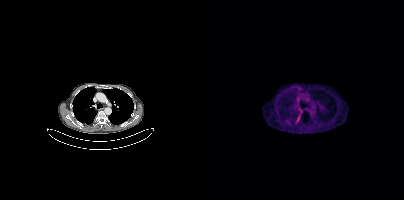
Technique: Paired axial CT (left) and PSMA PET (right), 68Ga tracer. PET matrix 200×200, 4.1 mm in-plane voxel size.
Findings: Negative for PSMA-avid disease on this slice.